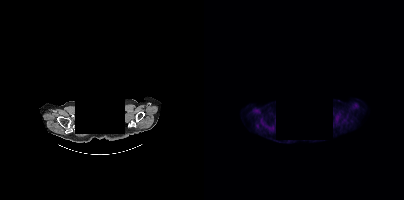
- Paired axial CT (left) and PSMA PET (right), [18F]PSMA-1007 tracer
- the head region is masked for de-identification
Findings: Negative for PSMA-avid disease on this slice.